modality: PSMA PET/CT | tracer: 18F-PSMA | view: axial
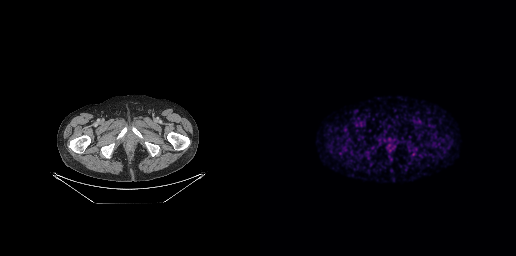
No PSMA-avid tumor lesions on this slice.